- Left: CT. Right: PSMA PET, same axial level, 18F-PSMA tracer
- slice position z = -696 mm
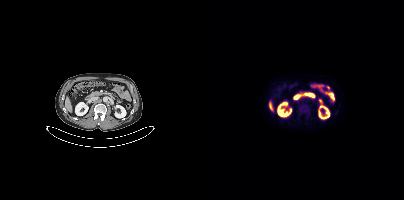
Findings: No PSMA-avid tumor lesions on this slice.